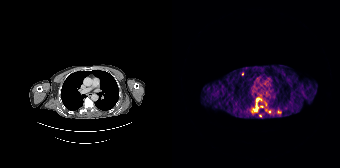
Coordinates are pixels of the whole 340×168 image, on the PET (right) panel. PSMA-avid tumor lesion bounding box (x1, y1, x2, y2): x1=254 y1=104 x2=257 y2=111. Small PSMA-avid foci (2 to 4 PET voxels across) near (center x, center y): (261, 106) | (257, 99) | (260, 115) | (269, 111) | (242, 74) | (278, 111).
modality: PSMA PET/CT | tracer: [68Ga]Ga-PSMA-11 | view: axial